Technique: Two-panel axial: CT | PSMA PET, 18F tracer. acquired on Siemens Biograph mCT Flow 20.
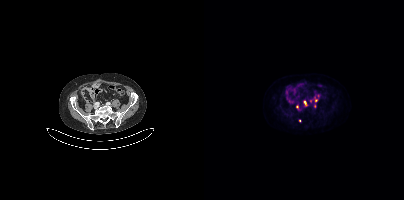
Findings: Coordinates are pixels of the whole 404×200 image, on the PET (right) panel. (showing 4 of 5 foci) PSMA-avid tumor lesion bounding box (x1, y1, x2, y2): x1=304 y1=101 x2=306 y2=105. Small PSMA-avid foci (2 to 4 PET voxels across) near (center x, center y): (316, 100) | (297, 106) | (299, 120).